The face region was removed for patient privacy by blanking a rectangle over the head. Two-panel axial: CT | PSMA PET, [68Ga]Ga-PSMA-11 tracer.
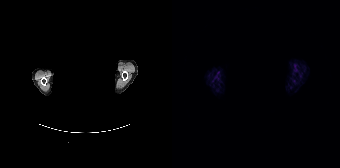
Negative for PSMA-avid disease on this slice.